modality: PSMA PET/CT | tracer: [18F]PSMA-1007 | view: axial
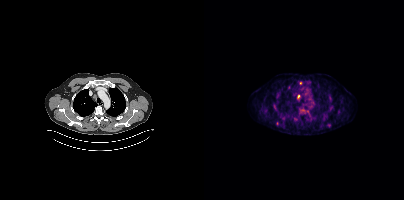
Coordinates are pixels of the whole 404×200 image, on the PET (right) panel. PSMA-avid tumor lesion bounding box (x0, y0)-(x1, y1): (301, 109)-(309, 112). Small PSMA-avid foci (2 to 4 PET voxels across) near (center x, center y): (298, 96); (277, 123); (300, 83); (295, 119); (327, 125).